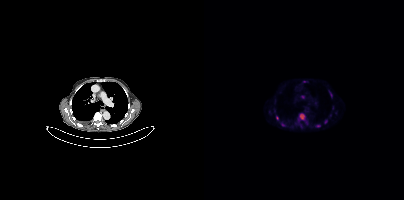
{"image_size":[404,200],"boxes_on":"pet_panel","coord_format":"x0,y0,x1,y1","partial":true,"lesion_bboxes":[[300,114,304,119],[316,125,320,127]],"small_foci_centers":[[302,96],[277,117],[326,121],[282,124]],"modality":"PSMA PET/CT","view":"axial","tracer":"18F-PSMA"}